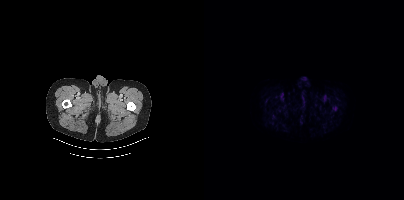
Only PSMA-avid lesion pieces thinner than 2 PET voxels on this slice (not listed). Left: CT. Right: PSMA PET, same axial level, [18F]PSMA-1007 tracer.